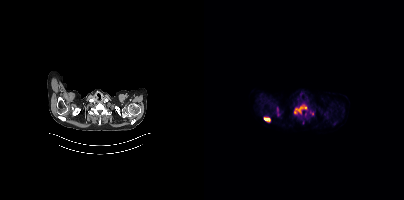
Two-panel axial: CT | PSMA PET, [18F]PSMA-1007 tracer. PET matrix 200×200, 4.1 mm in-plane voxel size.
Coordinates are pixels of the whole 404×200 image, on the PET (right) panel. PSMA-avid tumor lesion bounding boxes:
| # | x0 | y0 | x1 | y1 |
|---|---|---|---|---|
| 1 | 294 | 105 | 308 | 113 |
| 2 | 264 | 118 | 269 | 121 |
| 3 | 310 | 111 | 313 | 115 |
Small PSMA-avid foci (2 to 4 PET voxels across) near (center x, center y): (305, 114); (277, 109).